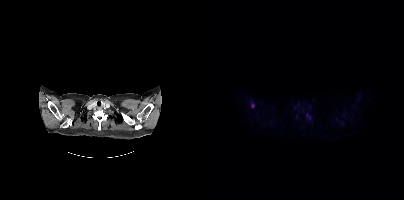
modality: PSMA PET/CT | tracer: 18F-PSMA | view: axial | PET matrix: 200×200
Coordinates are pixels of the whole 404×200 image, on the PET (right) panel. Small PSMA-avid foci (2 to 4 PET voxels across) near (center x, center y): (307, 114) / (252, 106).